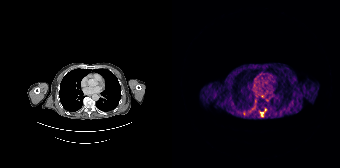
Two-panel axial: CT | PSMA PET, 68Ga tracer. Acquired on Siemens Biograph 64-4R TruePoint. Slice 107 of 165. PET matrix 168×168, 4.1 mm in-plane voxel size. Coordinates are pixels of the whole 340×168 image, on the PET (right) panel. PSMA-avid tumor lesion bounding box (x0, y0)-(x1, y1): (260, 112)-(263, 116). Small PSMA-avid focus (2 to 4 PET voxels across) near (center x, center y): (265, 109).